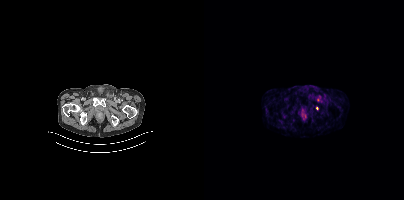
Technique: Two-panel axial: CT | PSMA PET, 68Ga-PSMA tracer. slice position z = -1450 mm.
Findings: Coordinates are pixels of the whole 404×200 image, on the PET (right) panel. (showing 1 of 2 foci) Small PSMA-avid focus (2 to 4 PET voxels across) near (center x, center y): (316, 108).